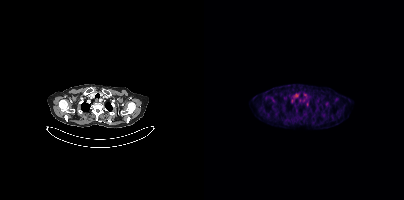
- Paired axial CT (left) and PSMA PET (right), [18F]PSMA-1007 tracer
- acquired on Siemens Biograph mCT Flow 20
Findings: Coordinates are pixels of the whole 404×200 image, on the PET (right) panel. Small PSMA-avid focus (2 to 4 PET voxels across) near (center x, center y): (307, 104).